Technique: Paired axial CT (left) and PSMA PET (right), 68Ga-PSMA tracer. acquired on Siemens Biograph mCT Flow 20. PET matrix 200×200, 4.1 mm in-plane voxel size.
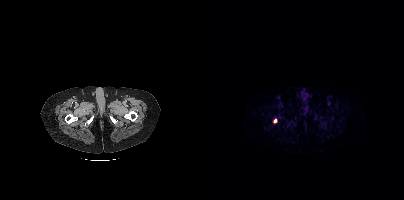
Findings: Coordinates are pixels of the whole 404×200 image, on the PET (right) panel. PSMA-avid tumor lesion bounding box (x0, y0)-(x1, y1): (273, 119)-(277, 122).